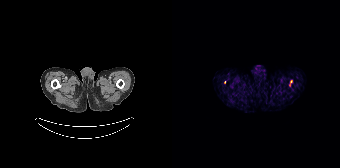
Only PSMA-avid lesion pieces thinner than 2 PET voxels on this slice (not listed). Two-panel axial: CT | PSMA PET, 68Ga tracer. Slice position z = -1014 mm.